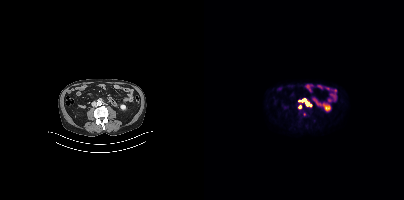
Coordinates are pixels of the whole 404×200 image, on the PET (right) panel. PSMA-avid tumor lesion bounding box (x1, y1, x2, y2): x1=306 y1=102 x2=311 y2=105. Small PSMA-avid foci (2 to 4 PET voxels across) near (center x, center y): (303, 100) / (304, 114) / (300, 107).